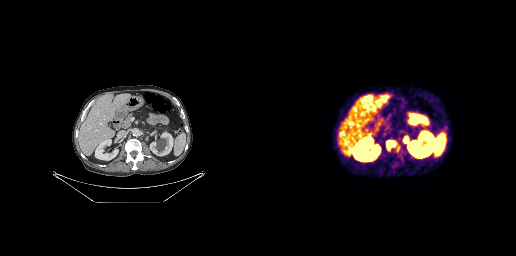
{"modality":"PSMA PET/CT","view":"axial","tracer":"[68Ga]Ga-PSMA-11","image_size":[516,256],"boxes_on":"pet_panel","coord_format":"x0,y0,x1,y1","lesion_bboxes":[[387,141,394,148],[405,137,407,141]]}